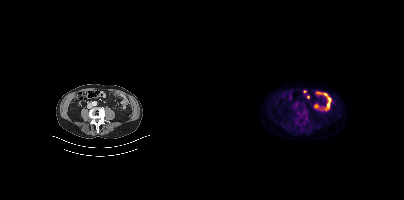
Coordinates are pixels of the whole 404×200 image, on the PET (right) panel. Small PSMA-avid focus (2 to 4 PET voxels across) near (center x, center y): (297, 112).